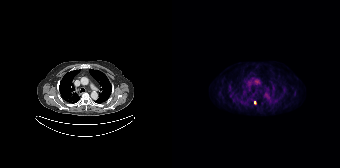
Findings: Coordinates are pixels of the whole 340×168 image, on the PET (right) panel. Small PSMA-avid focus (2 to 4 PET voxels across) near (center x, center y): (255, 102).
- Left: CT. Right: PSMA PET, same axial level, [18F]PSMA-1007 tracer